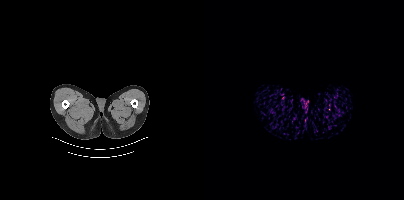
Findings: Negative for PSMA-avid disease on this slice.
- Two-panel axial: CT | PSMA PET, 68Ga tracer
- PET matrix 200×200, 4.1 mm in-plane voxel size